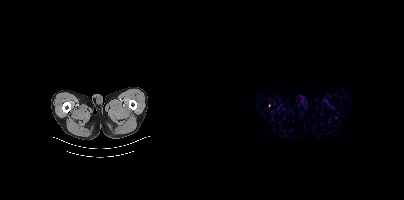
- Left: CT. Right: PSMA PET, same axial level, 68Ga-PSMA tracer
- acquired on Siemens Biograph mCT Flow 20
- slice 8 of 407
- PET matrix 200×200, 4.1 mm in-plane voxel size
Findings: Coordinates are pixels of the whole 404×200 image, on the PET (right) panel. Small PSMA-avid focus (2 to 4 PET voxels across) near (center x, center y): (269, 105).